Two-panel axial: CT | PSMA PET, 68Ga tracer. Slice 3 of 263. PET matrix 256×256, 2.7 mm in-plane voxel size.
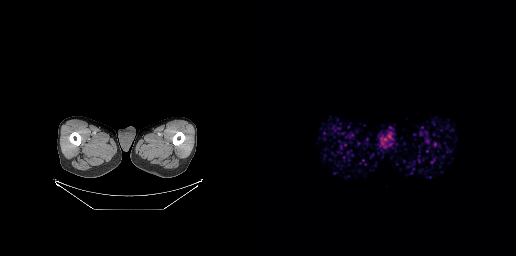
This slice has no annotated PSMA-avid lesion.